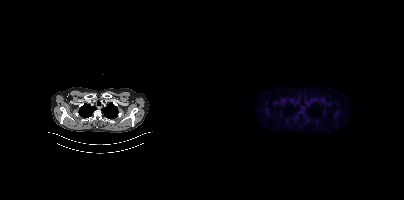
{"image_size":[404,200],"boxes_on":"pet_panel","coord_format":"x0,y0,x1,y1","psma_avid_lesions":false,"modality":"PSMA PET/CT","view":"axial","tracer":"18F"}